- Left: CT. Right: PSMA PET, same axial level, 18F-PSMA tracer
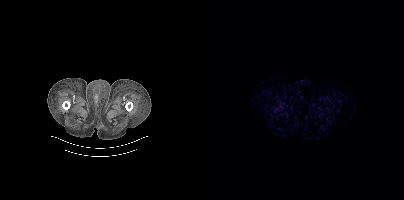
Findings: Negative for PSMA-avid disease on this slice.